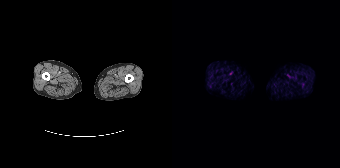
Negative for PSMA-avid disease on this slice.